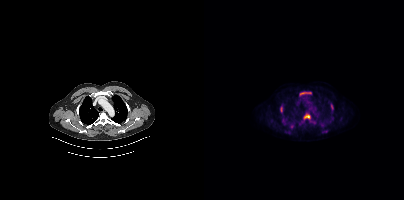
{"modality":"PSMA PET/CT","view":"axial","tracer":"[18F]PSMA-1007","image_size":[404,200],"boxes_on":"pet_panel","coord_format":"x0,y0,x1,y1","lesion_bboxes":[[304,114,311,121],[300,92,311,95],[280,106,282,112],[330,103,333,109],[323,130,327,132]],"small_foci_centers":[[332,118],[313,122]]}